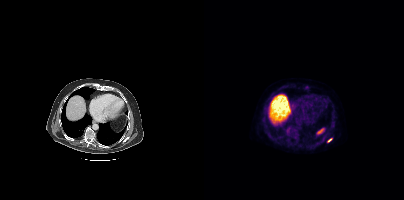
Left: CT. Right: PSMA PET, same axial level, [18F]PSMA-1007 tracer. Slice 273 of 431. PET matrix 200×200, 4.1 mm in-plane voxel size. Coordinates are pixels of the whole 404×200 image, on the PET (right) panel. Small PSMA-avid focus (2 to 4 PET voxels across) near (center x, center y): (329, 140).